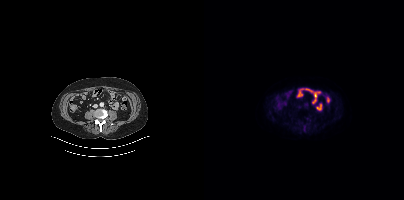
modality: PSMA PET/CT | tracer: 18F | view: axial | PET matrix: 200×200
Coordinates are pixels of the whole 404×200 image, on the PET (right) panel. PSMA-avid tumor lesion bounding box (x0,y0,x1,y1): [303,125,305,130].